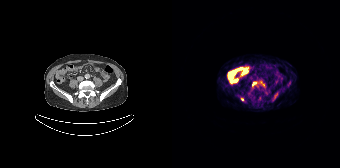
Findings: Coordinates are pixels of the whole 340×168 image, on the PET (right) panel. PSMA-avid tumor lesion bounding box (x0,y0,x1,y1): [252,82,256,85]. Small PSMA-avid foci (2 to 4 PET voxels across) near (center x, center y): (242, 99) (275, 96).
Technique: Left: CT. Right: PSMA PET, same axial level, 68Ga-PSMA tracer. slice 54 of 165. PET matrix 168×168, 4.1 mm in-plane voxel size.